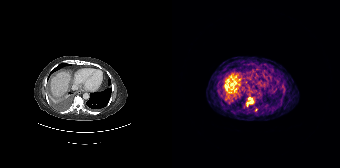
modality: PSMA PET/CT | tracer: [68Ga]Ga-PSMA-11 | view: axial | PET matrix: 168×168
Coordinates are pixels of the whole 340×168 image, on the PET (right) panel. PSMA-avid tumor lesion bounding box (x0, y0)-(x1, y1): (246, 97)-(253, 104). Small PSMA-avid focus (2 to 4 PET voxels across) near (center x, center y): (256, 109).